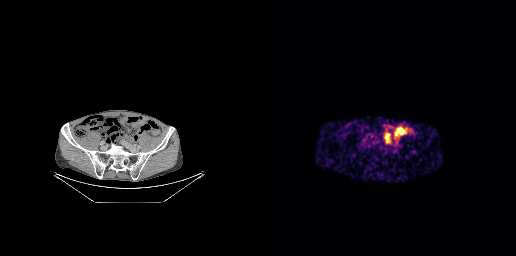
No PSMA-avid tumor lesions on this slice.